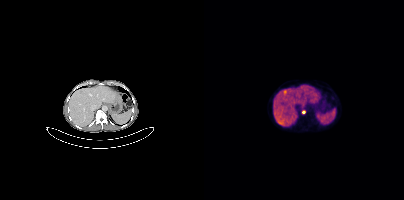
Technique: Paired axial CT (left) and PSMA PET (right), 68Ga tracer. slice 221 of 409. PET matrix 200×200, 4.1 mm in-plane voxel size.
Findings: Coordinates are pixels of the whole 404×200 image, on the PET (right) panel. Small PSMA-avid focus (2 to 4 PET voxels across) near (center x, center y): (303, 112).